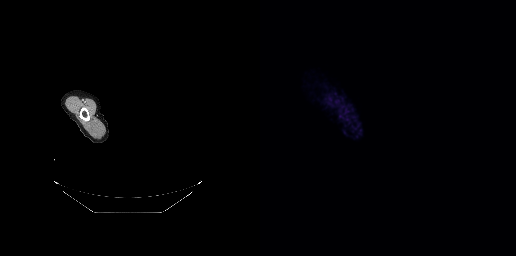
Face de-identified by blanking a block of the head.
Negative for PSMA-avid disease on this slice.